- de-identified by setting a box covering the face to black before release
- Two-panel axial: CT | PSMA PET, [18F]PSMA-1007 tracer
- acquired on Siemens Biograph mCT Flow 20
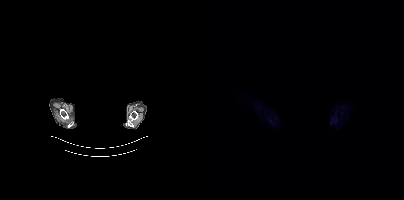
Findings: No PSMA-avid tumor lesions on this slice.